Two-panel axial: CT | PSMA PET, 18F tracer. PET matrix 200×200, 4.1 mm in-plane voxel size.
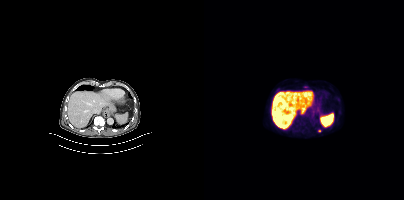
Coordinates are pixels of the whole 404×200 image, on the PET (right) panel. Small PSMA-avid focus (2 to 4 PET voxels across) near (center x, center y): (319, 130).